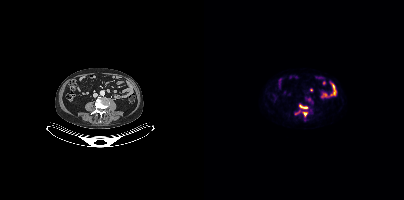
modality: PSMA PET/CT | tracer: 18F | view: axial | PET matrix: 200×200
Coordinates are pixels of the whole 404×200 image, on the PET (right) panel. (showing 2 of 3 foci) PSMA-avid tumor lesion bounding boxes (x0, y0)-(x1, y1): (299, 104)-(306, 108) / (303, 112)-(306, 116).